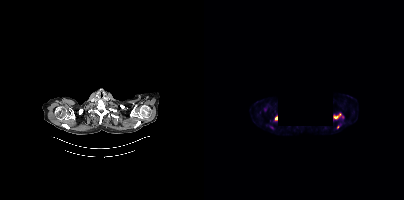
Findings: Coordinates are pixels of the whole 404×200 image, on the PET (right) panel. PSMA-avid tumor lesion bounding boxes (x0, y0)-(x1, y1): (333, 113)-(341, 118) / (274, 115)-(277, 120). Small PSMA-avid foci (2 to 4 PET voxels across) near (center x, center y): (265, 109) / (337, 127).
Technique: Left: CT. Right: PSMA PET, same axial level, 18F-PSMA tracer. PET matrix 200×200, 4.1 mm in-plane voxel size.
Note: De-identified by setting a rectangular region to black.